modality: PSMA PET/CT | tracer: 18F-PSMA | view: axial | PET matrix: 200×200
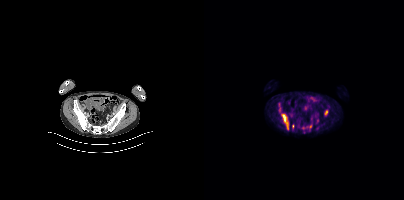
Coordinates are pixels of the whole 404×200 image, on the PET (right) panel. (showing 5 of 8 foci) PSMA-avid tumor lesion bounding boxes (x1, y1, x2, y2): x1=286 y1=123 x2=288 y2=129; x1=325 y1=110 x2=327 y2=114; x1=283 y1=115 x2=285 y2=120. Small PSMA-avid foci (2 to 4 PET voxels across) near (center x, center y): (292, 126); (310, 126).